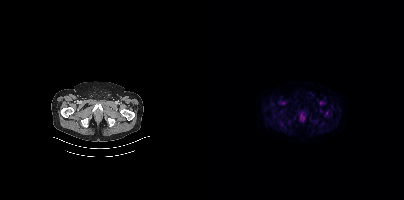
Paired axial CT (left) and PSMA PET (right), 18F tracer. Slice 39 of 381. PET matrix 200×200, 4.1 mm in-plane voxel size. Coordinates are pixels of the whole 404×200 image, on the PET (right) panel. Small PSMA-avid focus (2 to 4 PET voxels across) near (center x, center y): (326, 113).